- Two-panel axial: CT | PSMA PET, [18F]PSMA-1007 tracer
- slice 232 of 373
- PET matrix 200×200, 4.1 mm in-plane voxel size
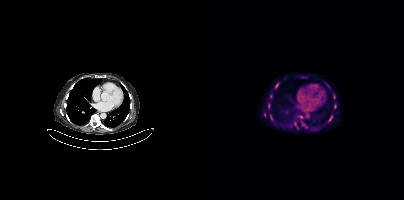
Findings: Coordinates are pixels of the whole 404×200 image, on the PET (right) panel. (showing 6 of 9 foci) PSMA-avid tumor lesion bounding boxes (x1, y1, x2, y2): x1=275 y1=83 x2=278 y2=88 | x1=329 y1=116 x2=332 y2=120. Small PSMA-avid foci (2 to 4 PET voxels across) near (center x, center y): (271, 96) | (334, 96) | (335, 106) | (301, 116).